Paired axial CT (left) and PSMA PET (right), 18F tracer. Acquired on Siemens Biograph mCT Flow 20. Slice 56 of 423. PET matrix 200×200, 4.1 mm in-plane voxel size.
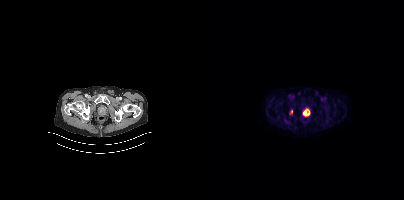
Coordinates are pixels of the whole 404×200 image, on the PET (right) panel. PSMA-avid tumor lesion bounding boxes (x0,y0,x1,y1): [304,108,309,116] [290,111,292,115].